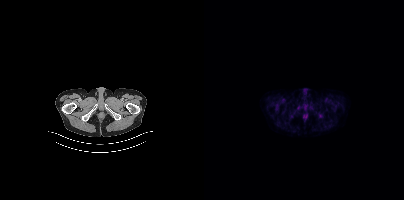
Technique: Left: CT. Right: PSMA PET, same axial level, 18F tracer. slice 43 of 413.
Findings: No PSMA-avid tumor lesions on this slice.